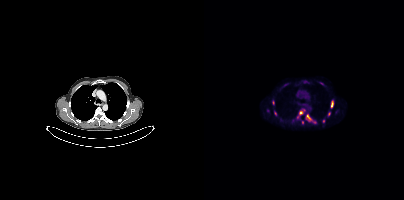
Coordinates are pixels of the whole 404×200 image, on the PET (right) panel. (showing 10 of 11 foci) PSMA-avid tumor lesion bounding boxes (x0, y0)-(x1, y1): (306, 114)-(316, 123) | (297, 109)-(305, 118) | (330, 100)-(333, 108) | (272, 100)-(274, 104) | (328, 112)-(330, 116) | (274, 111)-(276, 115). Small PSMA-avid foci (2 to 4 PET voxels across) near (center x, center y): (285, 85) | (321, 83) | (323, 121) | (302, 122).